A rectangular block over the head has been blanked out for de-identification. Left: CT. Right: PSMA PET, same axial level, [68Ga]Ga-PSMA-11 tracer. PET matrix 256×256, 2.7 mm in-plane voxel size.
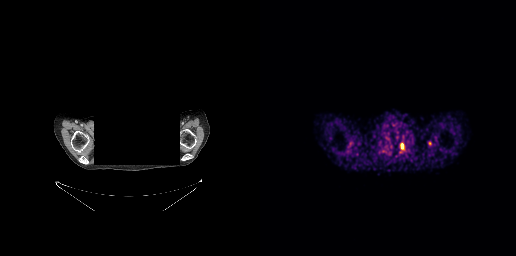
Coordinates are pixels of the whole 516×256 image, on the PET (right) panel. PSMA-avid tumor lesion bounding box (x0,y0,x1,y1): [400,143,404,149]. Small PSMA-avid foci (2 to 4 PET voxels across) near (center x, center y): (397, 137) (429, 143).